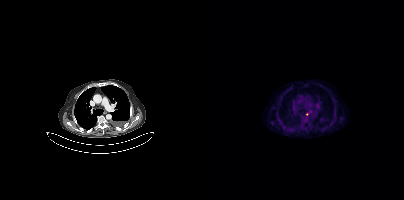
{"modality":"PSMA PET/CT","view":"axial","tracer":"[18F]PSMA-1007","image_size":[404,200],"boxes_on":"pet_panel","coord_format":"x0,y0,x1,y1","partial":true,"lesion_bboxes":[]}